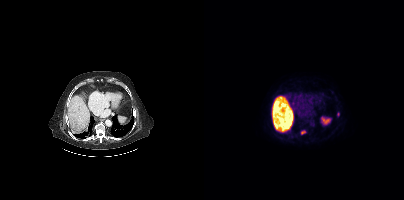
Paired axial CT (left) and PSMA PET (right), 18F tracer. Acquired on Siemens Biograph mCT Flow 20. PET matrix 200×200, 4.1 mm in-plane voxel size. Coordinates are pixels of the whole 404×200 image, on the PET (right) panel. PSMA-avid tumor lesion bounding boxes (x1, y1, x2, y2): x1=301 y1=131 x2=305 y2=134 | x1=337 y1=112 x2=339 y2=116.